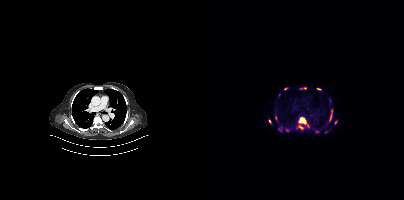
Findings: Coordinates are pixels of the whole 404×200 image, on the PET (right) panel. PSMA-avid tumor lesion bounding boxes (x1, y1, x2, y2): x1=296 y1=117 x2=306 y2=129 / x1=330 y1=109 x2=332 y2=118 / x1=285 y1=128 x2=289 y2=132 / x1=301 y1=87 x2=305 y2=89. Small PSMA-avid foci (2 to 4 PET voxels across) near (center x, center y): (276, 118) / (270, 121) / (335, 122) / (318, 88) / (330, 101) / (317, 131) / (286, 88) / (308, 126) / (279, 129).
Technique: Two-panel axial: CT | PSMA PET, [68Ga]Ga-PSMA-11 tracer. PET matrix 200×200, 4.1 mm in-plane voxel size.